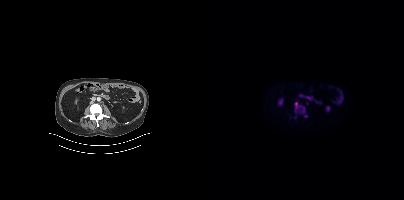
Left: CT. Right: PSMA PET, same axial level, 18F-PSMA tracer. PET matrix 200×200, 4.1 mm in-plane voxel size. Coordinates are pixels of the whole 404×200 image, on the PET (right) panel. PSMA-avid tumor lesion bounding box (x0, y0)-(x1, y1): (294, 102)-(307, 117).